Two-panel axial: CT | PSMA PET, 68Ga tracer. Slice position z = -380 mm.
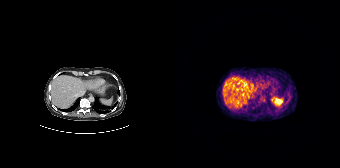
Negative for PSMA-avid disease on this slice.